Two-panel axial: CT | PSMA PET, 18F tracer. Acquired on Siemens Biograph mCT Flow 20.
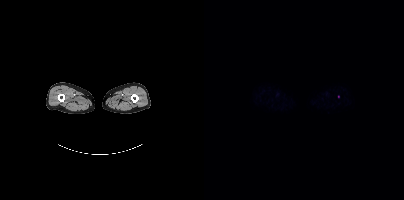
Coordinates are pixels of the whole 404×200 image, on the PET (right) panel. Small PSMA-avid focus (2 to 4 PET voxels across) near (center x, center y): (338, 96).